modality: PSMA PET/CT | tracer: 18F-PSMA | view: axial | PET matrix: 200×200
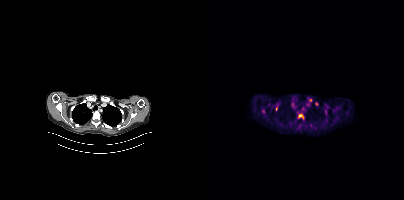
Coordinates are pixels of the whole 404×200 image, on the PET (right) panel. PSMA-avid tumor lesion bounding box (x0, y0)-(x1, y1): (298, 114)-(304, 119). Small PSMA-avid foci (2 to 4 PET voxels across) near (center x, center y): (316, 103) / (276, 108) / (325, 111) / (310, 99) / (263, 111).